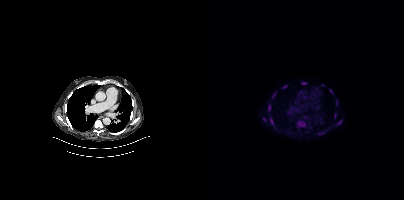
Findings: Coordinates are pixels of the whole 404×200 image, on the PET (right) panel. (showing 11 of 14 foci) PSMA-avid tumor lesion bounding boxes (x0, y0)-(x1, y1): (297, 120)-(306, 127); (268, 104)-(270, 111); (270, 118)-(273, 124); (282, 85)-(286, 88); (337, 120)-(341, 124); (302, 82)-(306, 84); (272, 93)-(275, 98); (336, 100)-(337, 105); (330, 89)-(332, 93). Small PSMA-avid foci (2 to 4 PET voxels across) near (center x, center y): (264, 119); (335, 115).
Technique: Paired axial CT (left) and PSMA PET (right), 18F-PSMA tracer. slice position z = -412 mm. PET matrix 200×200, 4.1 mm in-plane voxel size.